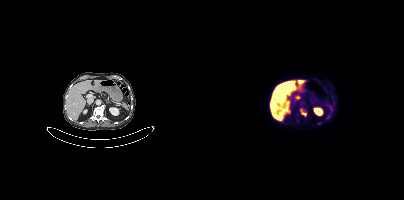
Two-panel axial: CT | PSMA PET, 18F tracer. PET matrix 200×200, 4.1 mm in-plane voxel size.
Coordinates are pixels of the whole 404×200 image, on the PET (right) panel. PSMA-avid tumor lesion bounding boxes:
| # | x0 | y0 | x1 | y1 |
|---|---|---|---|---|
| 1 | 301 | 109 | 306 | 115 |